Two-panel axial: CT | PSMA PET, 18F tracer. Acquired on Siemens Biograph mCT Flow 20. Slice position z = -1567 mm.
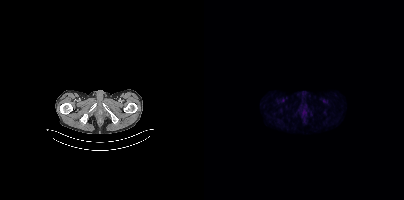
Negative for PSMA-avid disease on this slice.